Paired axial CT (left) and PSMA PET (right), 18F tracer.
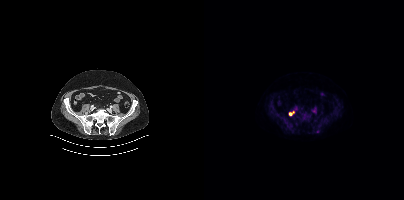
Coordinates are pixels of the whole 404×200 image, on the PET (right) panel. PSMA-avid tumor lesion bounding boxes:
| # | x0 | y0 | x1 | y1 |
|---|---|---|---|---|
| 1 | 289 | 111 | 294 | 115 |